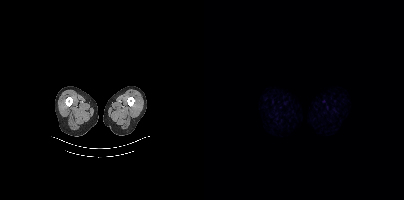
Technique: Left: CT. Right: PSMA PET, same axial level, 18F-PSMA tracer. slice 11 of 435.
Findings: This slice has no annotated PSMA-avid lesion.